Two-panel axial: CT | PSMA PET, 18F-PSMA tracer. Acquired on Siemens Biograph 64-4R TruePoint. Slice 67 of 135. PET matrix 168×168, 4.1 mm in-plane voxel size.
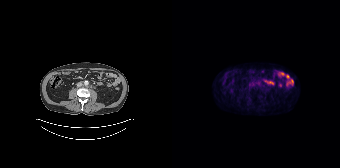
Negative for PSMA-avid disease on this slice.